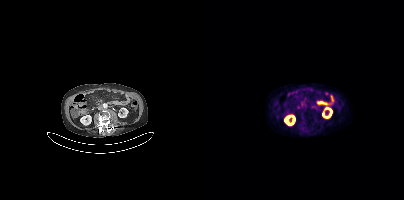
modality: PSMA PET/CT | tracer: 18F-PSMA | view: axial
This slice has no annotated PSMA-avid lesion.